Technique: Left: CT. Right: PSMA PET, same axial level, [18F]PSMA-1007 tracer. acquired on Siemens Biograph mCT Flow 20. slice 374 of 387.
Note: The head region is masked for de-identification.
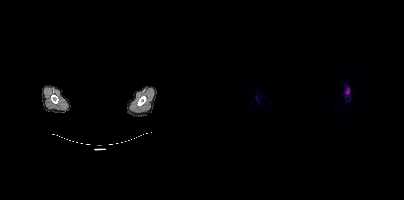
Findings: Coordinates are pixels of the whole 404×200 image, on the PET (right) panel. PSMA-avid tumor lesion bounding box (x0, y0)-(x1, y1): (345, 87)-(349, 96).